Technique: Two-panel axial: CT | PSMA PET, [18F]PSMA-1007 tracer. slice position z = -1134 mm.
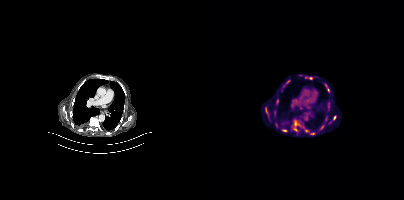
Findings: Coordinates are pixels of the whole 404×200 image, on the PET (right) panel. (showing 6 of 8 foci) PSMA-avid tumor lesion bounding boxes (x1, y1, x2, y2): x1=292 y1=120 x2=304 y2=131 / x1=265 y1=107 x2=269 y2=117 / x1=276 y1=100 x2=278 y2=104 / x1=274 y1=111 x2=275 y2=115. Small PSMA-avid foci (2 to 4 PET voxels across) near (center x, center y): (334, 117) / (284, 130).